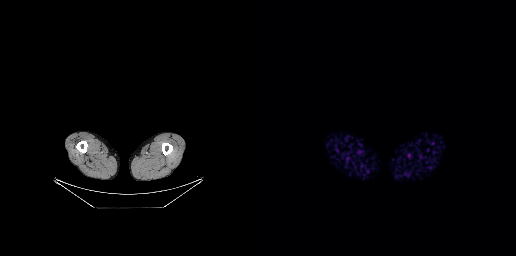
This slice has no annotated PSMA-avid lesion.
modality: PSMA PET/CT | tracer: [18F]PSMA-1007 | view: axial